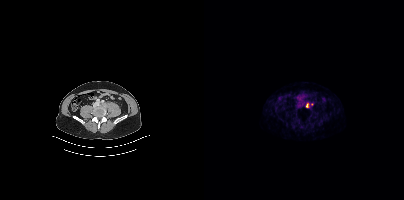
Left: CT. Right: PSMA PET, same axial level, 18F tracer. Acquired on Siemens Biograph mCT Flow 20. PET matrix 200×200, 4.1 mm in-plane voxel size. Coordinates are pixels of the whole 404×200 image, on the PET (right) panel. PSMA-avid tumor lesion bounding box (x1, y1, x2, y2): x1=306 y1=103 x2=308 y2=107. Small PSMA-avid focus (2 to 4 PET voxels across) near (center x, center y): (311, 104).